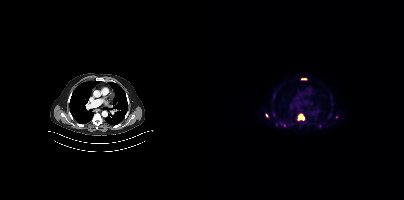
{"modality":"PSMA PET/CT","view":"axial","tracer":"18F","image_size":[404,200],"boxes_on":"pet_panel","coord_format":"x0,y0,x1,y1","partial":true,"lesion_bboxes":[[297,113,304,120],[301,78,307,80]],"small_foci_centers":[[266,115]]}